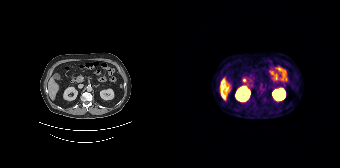
Technique: Paired axial CT (left) and PSMA PET (right), 68Ga-PSMA tracer. slice 85 of 165. PET matrix 168×168, 4.1 mm in-plane voxel size.
Findings: No PSMA-avid tumor lesions on this slice.